Paired axial CT (left) and PSMA PET (right), [18F]PSMA-1007 tracer.
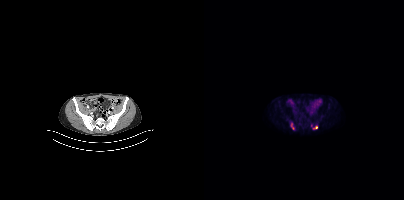
Coordinates are pixels of the whole 404×200 image, on the PET (right) panel. PSMA-avid tumor lesion bounding boxes (partial; 1 more focus not listed):
| # | x0 | y0 | x1 | y1 |
|---|---|---|---|---|
| 1 | 313 | 126 | 317 | 128 |